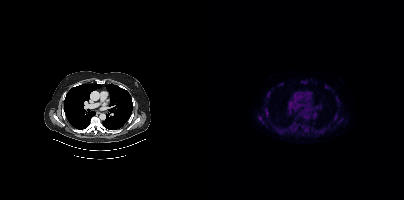
Paired axial CT (left) and PSMA PET (right), 18F-PSMA tracer. Acquired on Siemens Biograph mCT Flow 20. PET matrix 200×200, 4.1 mm in-plane voxel size.
Coordinates are pixels of the whole 404×200 image, on the PET (right) panel. PSMA-avid tumor lesion bounding boxes (partial; 2 more foci not listed):
| # | x0 | y0 | x1 | y1 |
|---|---|---|---|---|
| 1 | 295 | 119 | 302 | 125 |
| 2 | 291 | 127 | 295 | 132 |
| 3 | 264 | 108 | 268 | 116 |
| 4 | 303 | 126 | 308 | 131 |
| 5 | 273 | 127 | 280 | 132 |
| 6 | 301 | 80 | 305 | 83 |
| 7 | 258 | 117 | 262 | 121 |
| 8 | 267 | 91 | 270 | 97 |
| 9 | 267 | 118 | 271 | 124 |
| 10 | 335 | 111 | 337 | 116 |
Small PSMA-avid foci (2 to 4 PET voxels across) near (center x, center y): (322, 130); (326, 86); (282, 83); (336, 97).